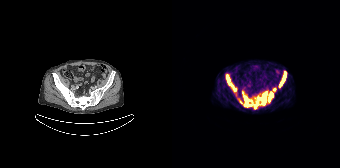
{"modality":"PSMA PET/CT","view":"axial","tracer":"68Ga","image_size":[340,168],"boxes_on":"pet_panel","coord_format":"x0,y0,x1,y1","partial":true,"lesion_bboxes":[[256,91,267,105],[242,91,252,107],[226,74,236,91],[268,92,273,102],[279,72,286,86],[253,104,256,108]],"small_foci_centers":[[274,89],[241,102]]}